Technique: Paired axial CT (left) and PSMA PET (right), 18F tracer. acquired on Siemens Biograph mCT Flow 20.
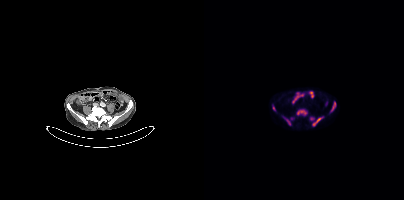
Findings: Coordinates are pixels of the whole 404×200 image, on the PET (right) panel. PSMA-avid tumor lesion bounding boxes (x0,y0,x1,y1): [297,109,306,115]; [330,101,336,111]; [312,117,322,125]; [282,116,290,125]; [273,106,275,111]. Small PSMA-avid foci (2 to 4 PET voxels across) near (center x, center y): (291, 118); (311, 118).